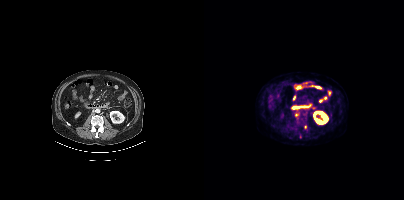
{"modality":"PSMA PET/CT","view":"axial","tracer":"[18F]PSMA-1007","image_size":[404,200],"boxes_on":"pet_panel","coord_format":"x0,y0,x1,y1","lesion_bboxes":[],"small_foci_centers":[[296,114],[300,136],[305,127]]}